modality: PSMA PET/CT | tracer: 18F-PSMA | view: axial
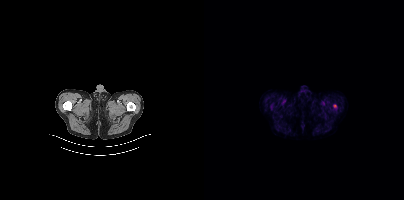
Only PSMA-avid lesion pieces thinner than 2 PET voxels on this slice (not listed).